- Left: CT. Right: PSMA PET, same axial level, 18F tracer
- slice 88 of 395
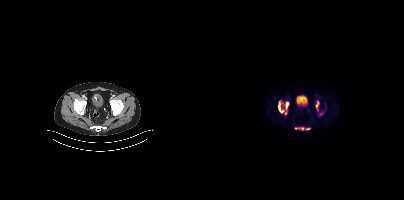
Findings: Coordinates are pixels of the whole 404×200 image, on the PET (right) panel. PSMA-avid tumor lesion bounding boxes (x0, y0)-(x1, y1): (278, 101)-(289, 114); (315, 100)-(319, 111); (295, 127)-(304, 130); (306, 128)-(310, 129). Small PSMA-avid focus (2 to 4 PET voxels across) near (center x, center y): (320, 113).